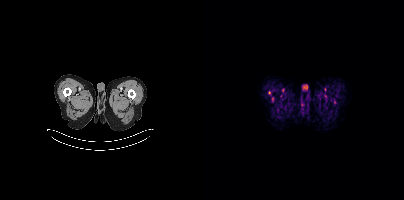
Findings: Coordinates are pixels of the whole 404×200 image, on the PET (right) panel. Small PSMA-avid focus (2 to 4 PET voxels across) near (center x, center y): (269, 92).
Technique: Left: CT. Right: PSMA PET, same axial level, 18F tracer. acquired on Siemens Biograph mCT Flow 20. PET matrix 200×200, 4.1 mm in-plane voxel size.